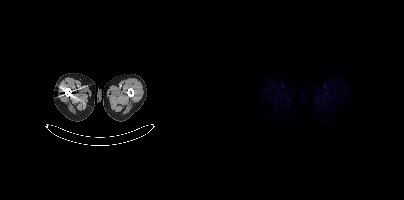
{"modality":"PSMA PET/CT","view":"axial","tracer":"18F-PSMA","image_size":[404,200],"boxes_on":"pet_panel","coord_format":"x0,y0,x1,y1","psma_avid_lesions":false}